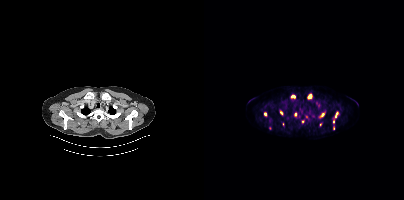
Coordinates are pixels of the whole 404×200 image, on the PET (right) panel. (showing 11 of 13 foci) PSMA-avid tumor lesion bounding boxes (x0,y0,x1,y1): [307,93,312,99] [335,111,338,118] [319,112,324,117] [291,95,295,98]. Small PSMA-avid foci (2 to 4 PET voxels across) near (center x, center y): (265, 113) (281, 112) (295, 114) (306, 116) (302, 121) (333, 121) (320, 124).